modality: PSMA PET/CT | tracer: 18F | view: axial
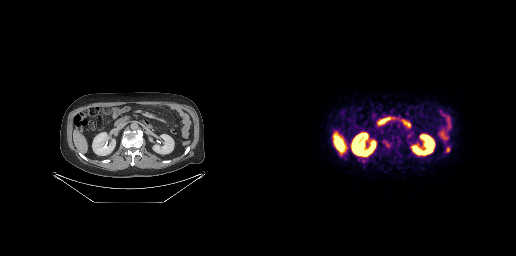
Coordinates are pixels of the whole 516×256 image, on the PET (right) panel. PSMA-avid tumor lesion bounding boxes (x0, y0)-(x1, y1): (446, 147)-(450, 152); (384, 141)-(389, 147). Small PSMA-avid focus (2 to 4 PET voxels across) near (center x, center y): (363, 161).